Two-panel axial: CT | PSMA PET, [18F]PSMA-1007 tracer. Acquired on Siemens Biograph mCT Flow 20. An anonymization step blacked out a rectangle over the head in this scan.
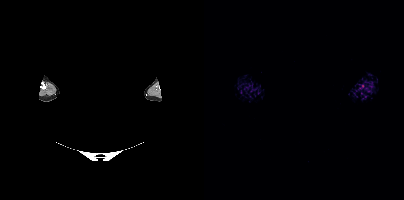
No PSMA-avid tumor lesions on this slice.